The head region is masked for de-identification. Paired axial CT (left) and PSMA PET (right), [18F]PSMA-1007 tracer. PET matrix 200×200, 4.1 mm in-plane voxel size.
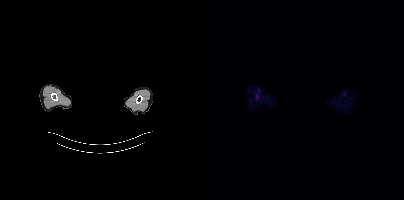
Negative for PSMA-avid disease on this slice.